- Left: CT. Right: PSMA PET, same axial level, 68Ga tracer
- acquired on Siemens Biograph mCT Flow 20
- any black rectangle over the head is a privacy mask, not anatomy
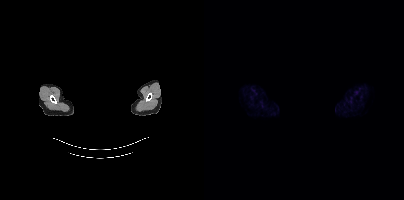
Findings: No PSMA-avid tumor lesions on this slice.